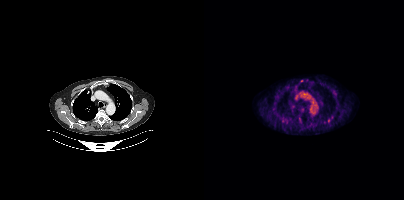
Coordinates are pixels of the whole 404×200 image, on the PET (right) panel. (showing 1 of 2 foci) Small PSMA-avid focus (2 to 4 PET voxels across) near (center x, center y): (301, 80).